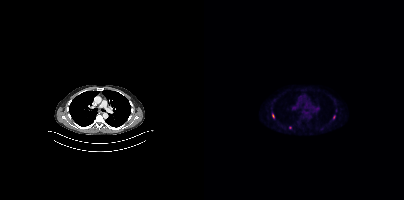
Coordinates are pixels of the whole 404×200 image, on the PET (right) panel. (showing 3 of 4 foci) PSMA-avid tumor lesion bounding boxes (x0, y0)-(x1, y1): (272, 113)-(274, 118) | (333, 115)-(335, 119). Small PSMA-avid focus (2 to 4 PET voxels across) near (center x, center y): (290, 127). Paired axial CT (left) and PSMA PET (right), [18F]PSMA-1007 tracer. Acquired on Siemens Biograph mCT Flow 20.